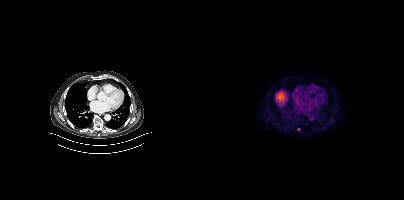
- Paired axial CT (left) and PSMA PET (right), 18F tracer
- acquired on Siemens Biograph mCT Flow 20
- slice 307 of 466
Findings: Coordinates are pixels of the whole 404×200 image, on the PET (right) panel. Small PSMA-avid focus (2 to 4 PET voxels across) near (center x, center y): (298, 129).